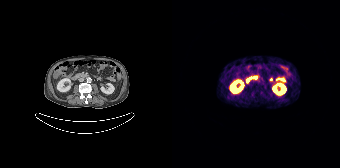
Findings: No tumor lesions annotated on this slice.
Technique: Two-panel axial: CT | PSMA PET, [68Ga]Ga-PSMA-11 tracer. slice 90 of 195.